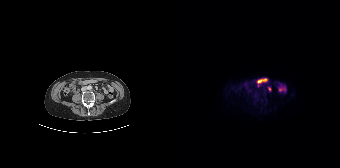
- Two-panel axial: CT | PSMA PET, [18F]PSMA-1007 tracer
Findings: Coordinates are pixels of the whole 340×168 image, on the PET (right) panel. Small PSMA-avid focus (2 to 4 PET voxels across) near (center x, center y): (258, 85).